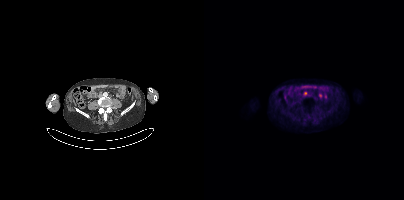
Coordinates are pixels of the whole 404×200 image, on the PET (right) panel. PSMA-avid tumor lesion bounding box (x0,y0,x1,y1): [303,92,307,95].